modality: PSMA PET/CT | tracer: 18F | view: axial
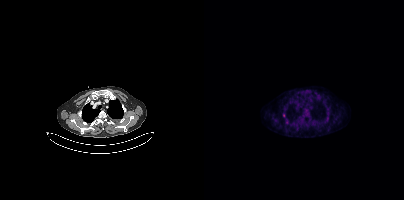
Coordinates are pixels of the whole 404×200 image, on the PET (right) panel. Small PSMA-avid foci (2 to 4 PET voxels across) near (center x, center y): (283, 115) | (286, 122).